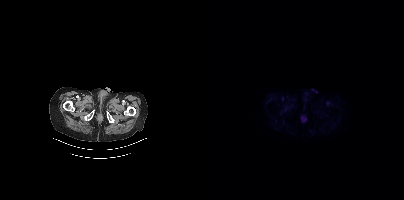
This slice has no annotated PSMA-avid lesion.